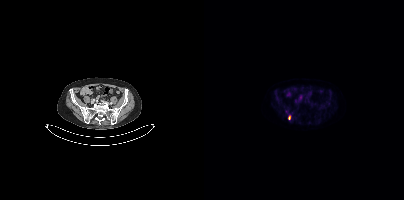
{"modality":"PSMA PET/CT","view":"axial","tracer":"18F","image_size":[404,200],"boxes_on":"pet_panel","coord_format":"x0,y0,x1,y1","partial":true,"lesion_bboxes":[]}